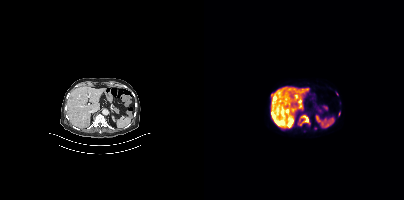
Left: CT. Right: PSMA PET, same axial level, [18F]PSMA-1007 tracer. Acquired on Siemens Biograph mCT Flow 20. Slice position z = -570 mm. Coordinates are pixels of the whole 404×200 image, on the PET (right) panel. (showing 7 of 8 foci) PSMA-avid tumor lesion bounding boxes (x0,y0,x1,y1): [280,107,290,114]; [271,113,278,122]; [304,116,308,121]. Small PSMA-avid foci (2 to 4 PET voxels across) near (center x, center y): (306, 89); (300, 90); (339, 113); (277, 108).